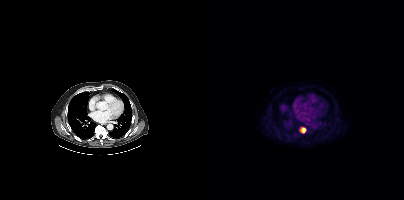
- Left: CT. Right: PSMA PET, same axial level, [18F]PSMA-1007 tracer
Findings: Coordinates are pixels of the whole 404×200 image, on the PET (right) panel. PSMA-avid tumor lesion bounding box (x0,y0,x1,y1): [301,128,305,132].